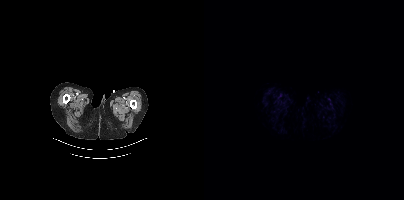
- Two-panel axial: CT | PSMA PET, 18F-PSMA tracer
- slice position z = -1036 mm
Findings: This slice has no annotated PSMA-avid lesion.